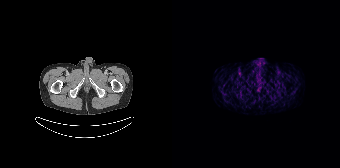
Technique: Two-panel axial: CT | PSMA PET, 68Ga tracer. slice 38 of 195.
Findings: No PSMA-avid tumor lesions on this slice.